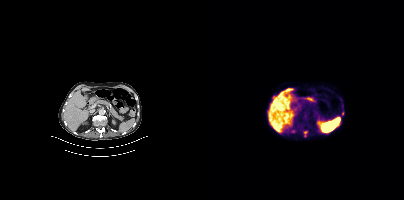
Two-panel axial: CT | PSMA PET, 18F-PSMA tracer. Acquired on Siemens Biograph mCT Flow 20. Slice position z = -556 mm. PET matrix 200×200, 4.1 mm in-plane voxel size. Coordinates are pixels of the whole 404×200 image, on the PET (right) panel. (showing 1 of 2 foci) Small PSMA-avid focus (2 to 4 PET voxels across) near (center x, center y): (305, 132).